modality: PSMA PET/CT | tracer: 18F | view: axial
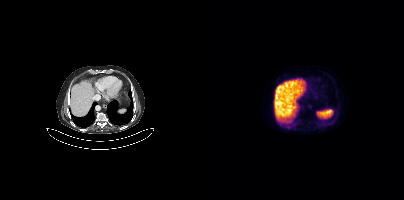
No PSMA-avid tumor lesions on this slice.